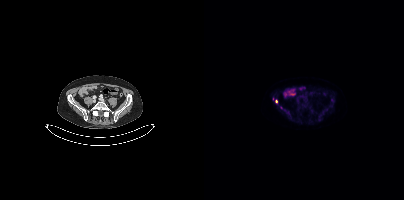
Two-panel axial: CT | PSMA PET, 18F tracer. PET matrix 200×200, 4.1 mm in-plane voxel size. Coordinates are pixels of the whole 404×200 image, on the PET (right) panel. (showing 1 of 2 foci) Small PSMA-avid focus (2 to 4 PET voxels across) near (center x, center y): (276, 101).